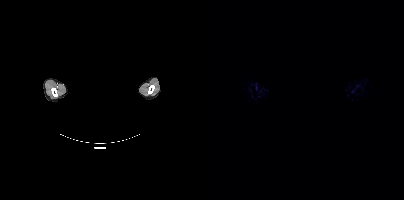
A rectangular block over the head has been blanked out for de-identification.
This slice has no annotated PSMA-avid lesion.